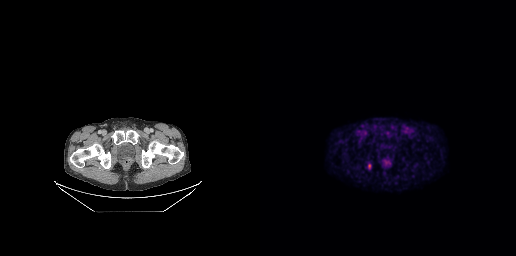
Coordinates are pixels of the whole 516×256 image, on the PET (right) panel. Small PSMA-avid focus (2 to 4 PET voxels across) near (center x, center y): (369, 166).
modality: PSMA PET/CT | tracer: 18F-PSMA | view: axial | PET matrix: 256×256